- Paired axial CT (left) and PSMA PET (right), [18F]PSMA-1007 tracer
- acquired on Siemens Biograph mCT Flow 20
- slice position z = -104 mm
- PET matrix 200×200, 4.1 mm in-plane voxel size
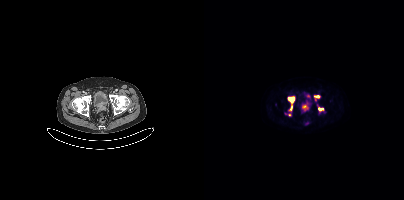
Findings: Coordinates are pixels of the whole 404×200 image, on the PET (right) panel. PSMA-avid tumor lesion bounding boxes (x1, y1, x2, y2): x1=302 y1=104 x2=308 y2=110 | x1=288 y1=97 x2=294 y2=102 | x1=314 y1=95 x2=319 y2=101 | x1=306 y1=94 x2=310 y2=97 | x1=290 y1=104 x2=292 y2=110 | x1=319 y1=108 x2=323 y2=110.